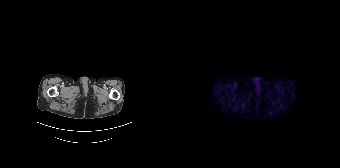
Findings: Negative for PSMA-avid disease on this slice.
Technique: Two-panel axial: CT | PSMA PET, 68Ga tracer. slice 13 of 165. PET matrix 168×168, 4.1 mm in-plane voxel size.